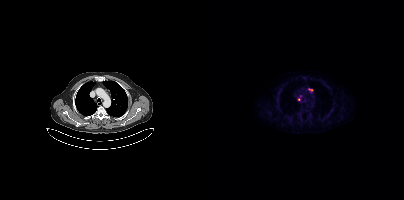
{"image_size":[404,200],"boxes_on":"pet_panel","coord_format":"x0,y0,x1,y1","lesion_bboxes":[[308,88,313,92]],"small_foci_centers":[[298,99],[299,95]],"modality":"PSMA PET/CT","view":"axial","tracer":"18F"}